Technique: Left: CT. Right: PSMA PET, same axial level, [18F]PSMA-1007 tracer. PET matrix 200×200, 4.1 mm in-plane voxel size.
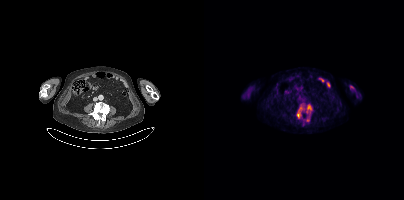
Findings: Coordinates are pixels of the whole 404×200 image, on the PET (right) panel. (showing 4 of 5 foci) PSMA-avid tumor lesion bounding boxes (x0,y0,x1,y1): [296,103,304,118], [306,104,312,114]. Small PSMA-avid foci (2 to 4 PET voxels across) near (center x, center y): (307, 119), (351, 86).